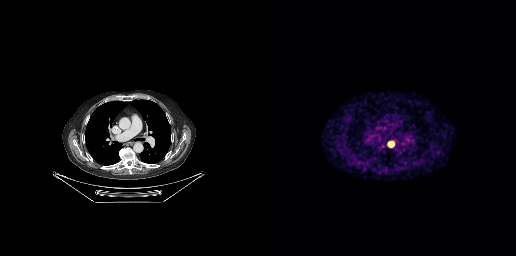
{"modality":"PSMA PET/CT","view":"axial","tracer":"68Ga-PSMA","image_size":[516,256],"boxes_on":"pet_panel","coord_format":"x0,y0,x1,y1","lesion_bboxes":[[390,143,394,146]]}